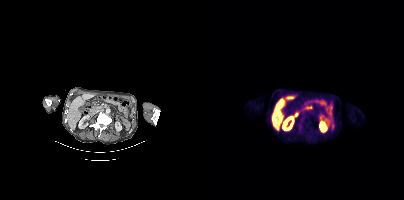
modality: PSMA PET/CT | tracer: 18F | view: axial
No PSMA-avid tumor lesions on this slice.